Technique: Paired axial CT (left) and PSMA PET (right), 68Ga tracer.
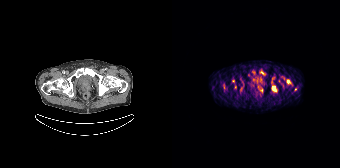
Findings: Coordinates are pixels of the whole 340×168 image, on the PET (right) panel. (showing 9 of 14 foci) PSMA-avid tumor lesion bounding boxes (x0, y0)-(x1, y1): (286, 79)-(291, 84); (272, 86)-(276, 91); (259, 70)-(265, 75); (240, 86)-(243, 91). Small PSMA-avid foci (2 to 4 PET voxels across) near (center x, center y): (233, 81); (261, 90); (283, 77); (235, 87); (242, 82).